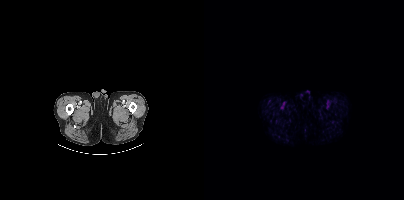
{"modality":"PSMA PET/CT","view":"axial","tracer":"18F","image_size":[404,200],"boxes_on":"pet_panel","coord_format":"x0,y0,x1,y1","psma_avid_lesions":false}